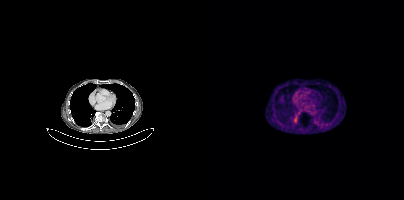
Paired axial CT (left) and PSMA PET (right), [68Ga]Ga-PSMA-11 tracer. This slice has no annotated PSMA-avid lesion.